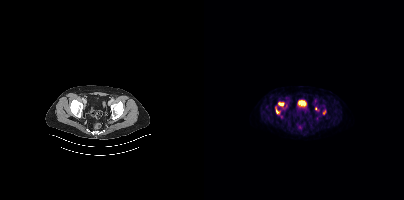
{"modality":"PSMA PET/CT","view":"axial","tracer":"18F-PSMA","image_size":[404,200],"boxes_on":"pet_panel","coord_format":"x0,y0,x1,y1","lesion_bboxes":[[278,102,283,106],[276,109,279,113]]}